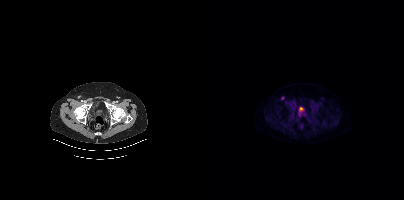
Left: CT. Right: PSMA PET, same axial level, [18F]PSMA-1007 tracer. Acquired on Siemens Biograph mCT Flow 20. Coordinates are pixels of the whole 404×200 image, on the PET (right) panel. Small PSMA-avid focus (2 to 4 PET voxels across) near (center x, center y): (282, 98).